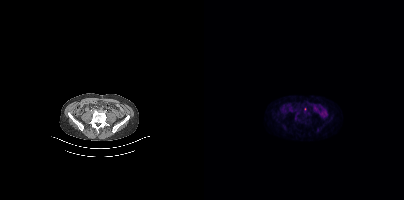
{"image_size":[404,200],"boxes_on":"pet_panel","coord_format":"x0,y0,x1,y1","partial":true,"lesion_bboxes":[],"modality":"PSMA PET/CT","view":"axial","tracer":"18F-PSMA"}